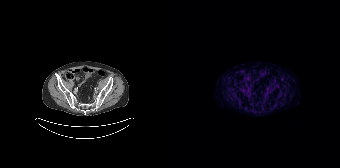
No tumor lesions annotated on this slice.